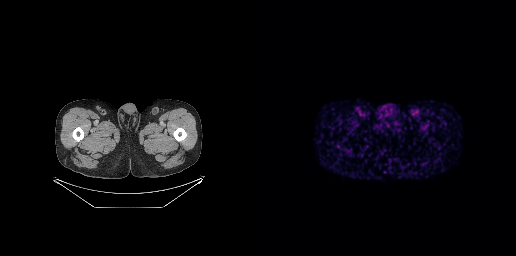
{"modality":"PSMA PET/CT","view":"axial","tracer":"68Ga-PSMA","image_size":[516,256],"boxes_on":"pet_panel","coord_format":"x0,y0,x1,y1","psma_avid_lesions":false}